Left: CT. Right: PSMA PET, same axial level, 18F-PSMA tracer. Acquired on Siemens Biograph mCT Flow 20. PET matrix 200×200, 4.1 mm in-plane voxel size.
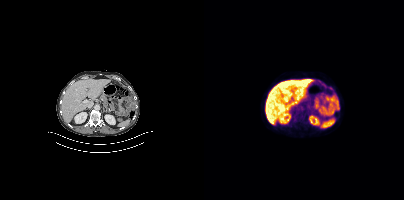
No PSMA-avid tumor lesions on this slice.